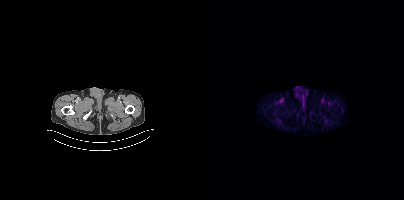
No PSMA-avid tumor lesions on this slice.